- Two-panel axial: CT | PSMA PET, [18F]PSMA-1007 tracer
- acquired on Siemens Biograph mCT Flow 20
- slice 130 of 444
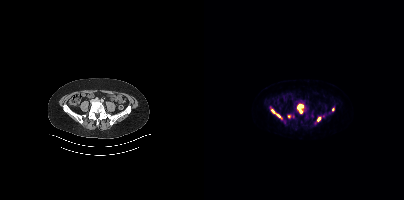
Findings: Coordinates are pixels of the whole 404×200 image, on the PET (right) panel. PSMA-avid tumor lesion bounding boxes (x1, y1, x2, y2): x1=297 y1=104 x2=303 y2=113; x1=271 y1=109 x2=281 y2=118; x1=317 y1=117 x2=321 y2=121. Small PSMA-avid foci (2 to 4 PET voxels across) near (center x, center y): (333, 109); (289, 116).